modality: PSMA PET/CT | tracer: [18F]PSMA-1007 | view: axial
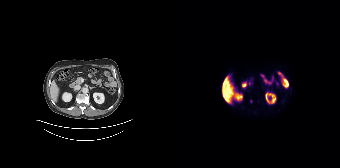
Only PSMA-avid lesion pieces thinner than 2 PET voxels on this slice (not listed).